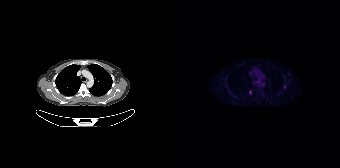
{"image_size":[340,168],"boxes_on":"pet_panel","coord_format":"x0,y0,x1,y1","partial":true,"lesion_bboxes":[],"small_foci_centers":[[250,92]],"modality":"PSMA PET/CT","view":"axial","tracer":"18F-PSMA"}